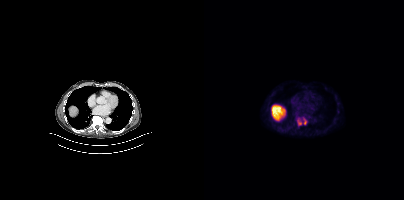
Technique: Two-panel axial: CT | PSMA PET, 18F tracer. acquired on Siemens Biograph mCT Flow 20. slice 264 of 421.
Findings: Coordinates are pixels of the whole 404×200 image, on the PET (right) panel. PSMA-avid tumor lesion bounding box (x0, y0)-(x1, y1): (297, 117)-(306, 125).